Two-panel axial: CT | PSMA PET, 18F-PSMA tracer.
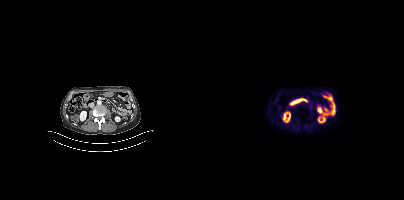
Negative for PSMA-avid disease on this slice.